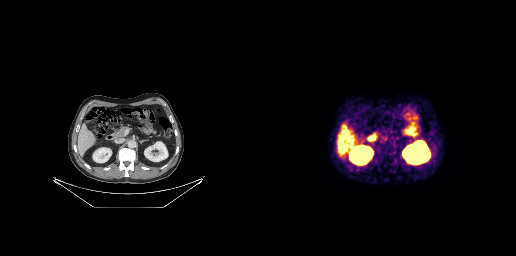
Left: CT. Right: PSMA PET, same axial level, 68Ga-PSMA tracer. Acquired on GE Discovery 690. Slice position z = -548 mm. This slice has no annotated PSMA-avid lesion.